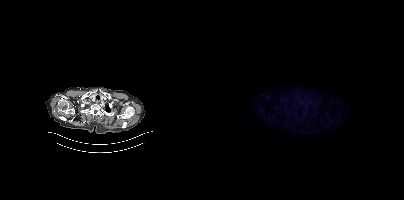
- Two-panel axial: CT | PSMA PET, [18F]PSMA-1007 tracer
Findings: This slice has no annotated PSMA-avid lesion.